Left: CT. Right: PSMA PET, same axial level, 18F-PSMA tracer. PET matrix 200×200, 4.1 mm in-plane voxel size.
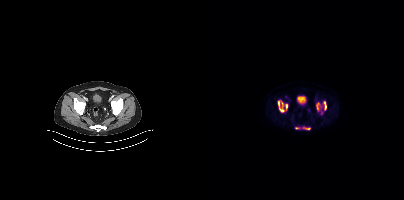
Coordinates are pixels of the whole 404×200 image, on the PET (right) panel. PSMA-avid tumor lesion bounding boxes:
| # | x0 | y0 | x1 | y1 |
|---|---|---|---|---|
| 1 | 316 | 101 | 326 | 111 |
| 2 | 278 | 100 | 284 | 112 |
| 3 | 285 | 104 | 287 | 110 |
| 4 | 303 | 127 | 310 | 129 |
| 5 | 295 | 127 | 299 | 128 |
Small PSMA-avid focus (2 to 4 PET voxels across) near (center x, center y): (321, 113).